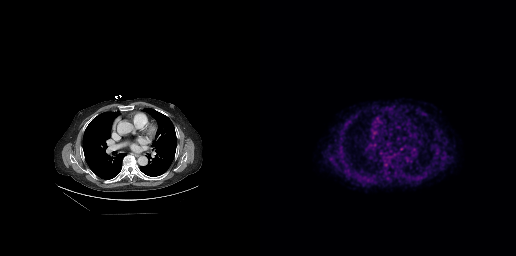
- Left: CT. Right: PSMA PET, same axial level, 18F-PSMA tracer
- acquired on GE Discovery 690
- PET matrix 256×256, 2.7 mm in-plane voxel size
Findings: No PSMA-avid tumor lesions on this slice.